modality: PSMA PET/CT | tracer: 18F-PSMA | view: axial
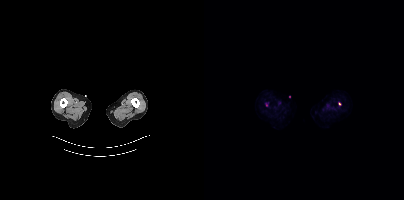
Coordinates are pixels of the whole 404×200 image, on the PET (right) panel. (showing 1 of 2 foci) Small PSMA-avid focus (2 to 4 PET voxels across) near (center x, center y): (339, 103).